Two-panel axial: CT | PSMA PET, [18F]PSMA-1007 tracer. Acquired on Siemens Biograph mCT Flow 20.
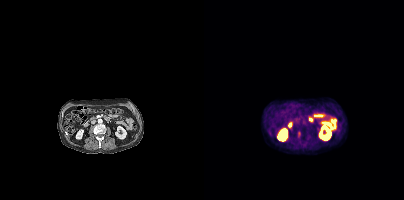
Coordinates are pixels of the whole 404×200 image, on the PET (right) panel. PSMA-avid tumor lesion bounding boxes:
| # | x0 | y0 | x1 | y1 |
|---|---|---|---|---|
| 1 | 298 | 132 | 300 | 136 |